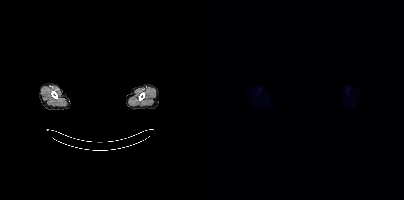
Paired axial CT (left) and PSMA PET (right), [18F]PSMA-1007 tracer. Slice position z = -841 mm. Any black rectangle over the head is a privacy mask, not anatomy. Negative for PSMA-avid disease on this slice.